Two-panel axial: CT | PSMA PET, 18F tracer. PET matrix 200×200, 4.1 mm in-plane voxel size.
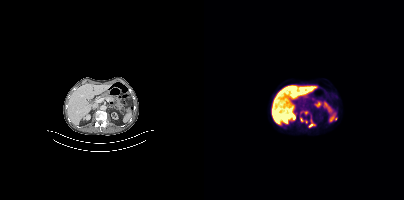
Coordinates are pixels of the whole 404×200 image, on the PET (right) panel. PSMA-avid tumor lesion bounding boxes (partial; 1 more focus not listed):
| # | x0 | y0 | x1 | y1 |
|---|---|---|---|---|
| 1 | 308 | 116 | 312 | 126 |
| 2 | 300 | 111 | 307 | 114 |
| 3 | 300 | 117 | 303 | 121 |
Small PSMA-avid foci (2 to 4 PET voxels across) near (center x, center y): (306, 121); (314, 124).